Left: CT. Right: PSMA PET, same axial level, [68Ga]Ga-PSMA-11 tracer. PET matrix 256×256, 2.7 mm in-plane voxel size.
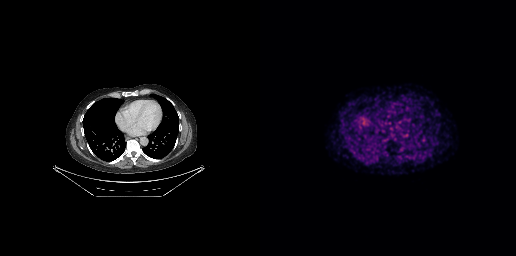
This slice has no annotated PSMA-avid lesion.